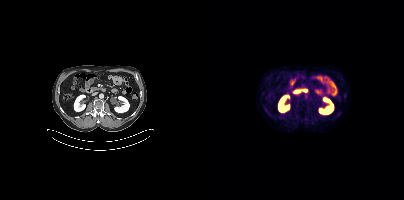
No tumor lesions annotated on this slice. Left: CT. Right: PSMA PET, same axial level, 18F tracer.